modality: PSMA PET/CT | tracer: 68Ga-PSMA | view: axial
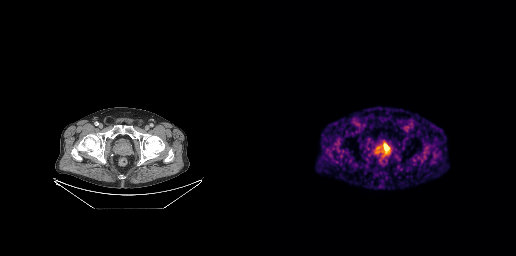
Coordinates are pixels of the whole 516×256 image, on the PET (right) panel. PSMA-avid tumor lesion bounding box (x0, y0)-(x1, y1): (384, 144)-(389, 151).